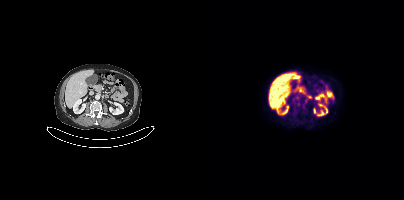
modality: PSMA PET/CT | tracer: 18F-PSMA | view: axial | PET matrix: 200×200
No tumor lesions annotated on this slice.